- Left: CT. Right: PSMA PET, same axial level, 18F tracer
- PET matrix 200×200, 4.1 mm in-plane voxel size
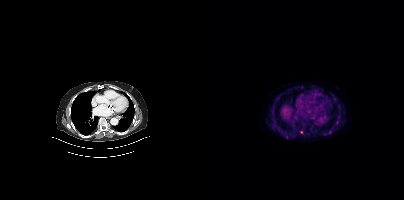
Findings: Coordinates are pixels of the whole 404×200 image, on the PET (right) panel. Small PSMA-avid foci (2 to 4 PET voxels across) near (center x, center y): (301, 132) / (330, 132) / (287, 137) / (301, 87).